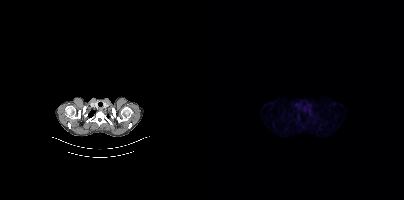
{"modality":"PSMA PET/CT","view":"axial","tracer":"18F-PSMA","image_size":[404,200],"boxes_on":"pet_panel","coord_format":"x0,y0,x1,y1","psma_avid_lesions":false}